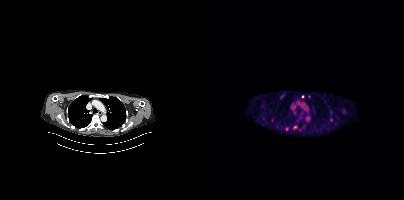
- Paired axial CT (left) and PSMA PET (right), 18F tracer
Findings: Coordinates are pixels of the whole 404×200 image, on the PET (right) panel. (showing 5 of 10 foci) PSMA-avid tumor lesion bounding boxes (x1, y1, x2, y2): x1=280 y1=94 x2=284 y2=99 | x1=293 y1=126 x2=297 y2=129. Small PSMA-avid foci (2 to 4 PET voxels across) near (center x, center y): (286, 128) | (302, 96) | (331, 119).